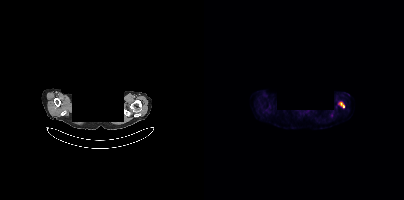
Two-panel axial: CT | PSMA PET, 18F tracer. Acquired on Siemens Biograph mCT Flow 20. Slice 366 of 415. A rectangle over the head was blacked out to remove identifiable facial features.
Coordinates are pixels of the whole 404×200 image, on the PET (right) panel. PSMA-avid tumor lesion bounding boxes:
| # | x0 | y0 | x1 | y1 |
|---|---|---|---|---|
| 1 | 339 | 102 | 344 | 107 |